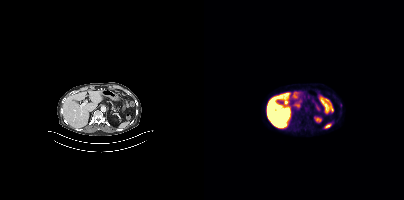
Technique: Left: CT. Right: PSMA PET, same axial level, 18F tracer. slice position z = -672 mm. PET matrix 200×200, 4.1 mm in-plane voxel size.
Findings: Coordinates are pixels of the whole 404×200 image, on the PET (right) panel. Small PSMA-avid focus (2 to 4 PET voxels across) near (center x, center y): (340, 105).